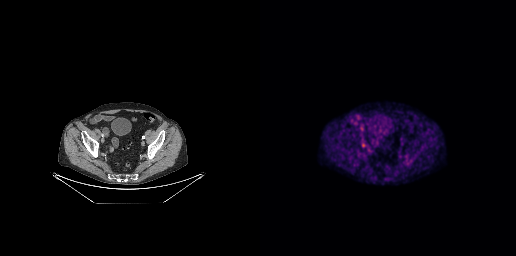
Only PSMA-avid lesion pieces thinner than 2 PET voxels on this slice (not listed). Two-panel axial: CT | PSMA PET, 18F-PSMA tracer.